- Paired axial CT (left) and PSMA PET (right), 18F tracer
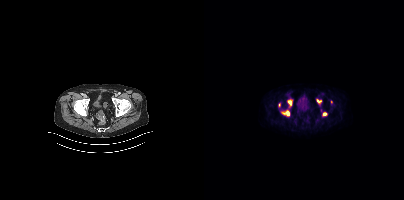
Findings: Coordinates are pixels of the whole 404×200 image, on the PET (right) panel. PSMA-avid tumor lesion bounding boxes (x0, y0)-(x1, y1): (282, 110)-(289, 115) | (288, 100)-(292, 105) | (317, 99)-(321, 103). Small PSMA-avid foci (2 to 4 PET voxels across) near (center x, center y): (324, 114) | (279, 105) | (331, 101).